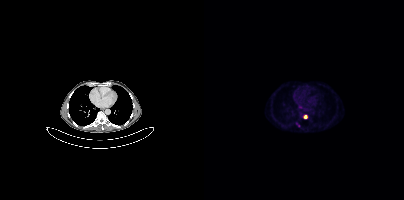
{"modality":"PSMA PET/CT","view":"axial","tracer":"68Ga","image_size":[404,200],"boxes_on":"pet_panel","coord_format":"x0,y0,x1,y1","lesion_bboxes":[],"small_foci_centers":[[305,116],[297,124]]}